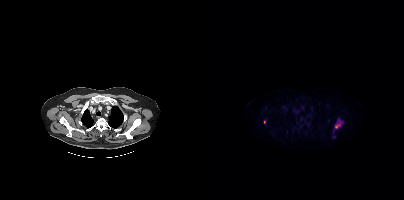
{"modality":"PSMA PET/CT","view":"axial","tracer":"[18F]PSMA-1007","image_size":[404,200],"boxes_on":"pet_panel","coord_format":"x0,y0,x1,y1","lesion_bboxes":[[335,118,343,128]],"small_foci_centers":[[264,122],[334,136]]}